Technique: Left: CT. Right: PSMA PET, same axial level, 18F tracer.
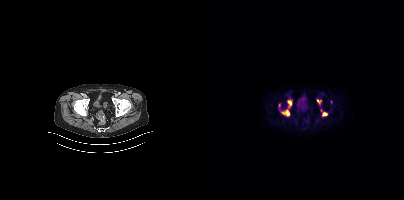
Findings: Coordinates are pixels of the whole 404×200 image, on the PET (right) panel. (showing 4 of 5 foci) PSMA-avid tumor lesion bounding boxes (x0,y0,x1,y1): [282,110,289,115], [288,100,291,105], [317,99,321,103]. Small PSMA-avid focus (2 to 4 PET voxels across) near (center x, center y): (324, 114).